Paired axial CT (left) and PSMA PET (right), 18F-PSMA tracer.
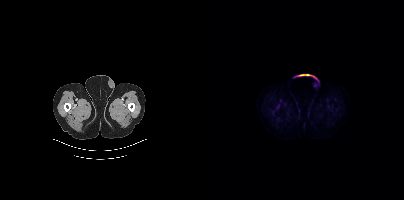
No tumor lesions annotated on this slice.